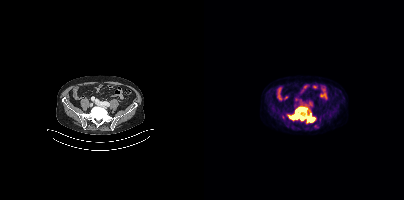
Coordinates are pixels of the whole 404×200 image, on the PET (right) panel. (showing 1 of 2 foci) PSMA-avid tumor lesion bounding box (x0, y0)-(x1, y1): (288, 107)-(316, 123).